Paired axial CT (left) and PSMA PET (right), 18F tracer. Slice position z = -145 mm. PET matrix 256×256, 2.7 mm in-plane voxel size.
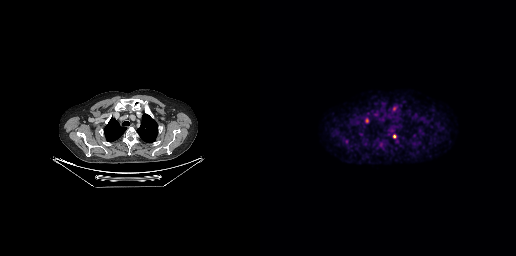
Coordinates are pixels of the whole 516×256 image, on the PET (right) panel. PSMA-avid tumor lesion bounding boxes:
| # | x0 | y0 | x1 | y1 |
|---|---|---|---|---|
| 1 | 365 | 118 | 368 | 123 |
| 2 | 393 | 134 | 396 | 138 |
Small PSMA-avid focus (2 to 4 PET voxels across) near (center x, center y): (394, 108).